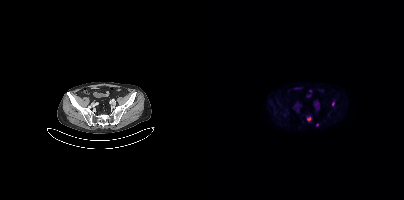
Coordinates are pixels of the whole 404×200 image, on the PET (right) panel. Small PSMA-avid foci (2 to 4 PET voxels across) near (center x, center y): (308, 118), (333, 103), (317, 124). Left: CT. Right: PSMA PET, same axial level, 18F tracer. Slice position z = -950 mm.